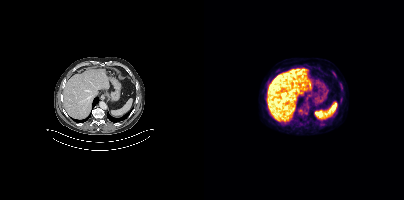
Coordinates are pixels of the whole 404×200 image, on the PET (right) panel. PSMA-avid tumor lesion bounding box (x0,y0,x1,y1): [332,72,335,76].